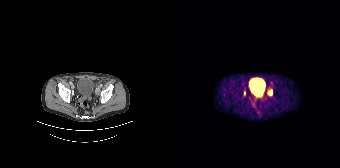
{"modality":"PSMA PET/CT","view":"axial","tracer":"68Ga","image_size":[340,168],"boxes_on":"pet_panel","coord_format":"x0,y0,x1,y1","lesion_bboxes":[[267,89,272,96],[244,90,245,95]],"small_foci_centers":[[261,97]]}